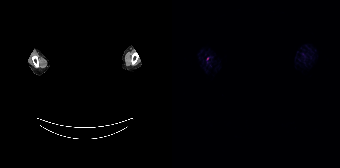
No tumor lesions annotated on this slice.
modality: PSMA PET/CT | tracer: 68Ga-PSMA | view: axial | PET matrix: 168×168 | deidentification: facial region redacted